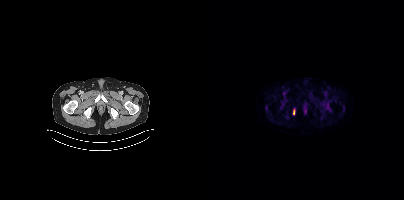
Coordinates are pixels of the whole 404×200 image, on the PET (right) panel. PSMA-avid tumor lesion bounding box (x1, y1, x2, y2): x1=293 y1=110 x2=294 y2=114.